Technique: Two-panel axial: CT | PSMA PET, [18F]PSMA-1007 tracer. slice 57 of 403. PET matrix 200×200, 4.1 mm in-plane voxel size.
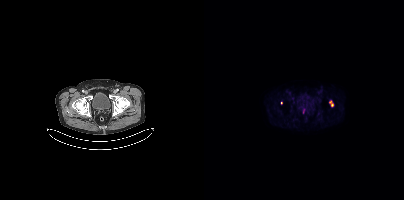
Findings: Coordinates are pixels of the whole 404×200 image, on the PET (right) panel. (showing 2 of 3 foci) Small PSMA-avid foci (2 to 4 PET voxels across) near (center x, center y): (303, 110); (330, 101).